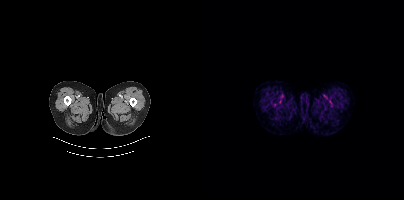
- Paired axial CT (left) and PSMA PET (right), [18F]PSMA-1007 tracer
- acquired on Siemens Biograph mCT Flow 20
Findings: Negative for PSMA-avid disease on this slice.